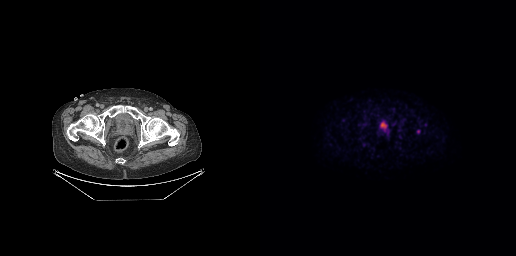
{"modality":"PSMA PET/CT","view":"axial","tracer":"18F","image_size":[516,256],"boxes_on":"pet_panel","coord_format":"x0,y0,x1,y1","lesion_bboxes":[],"small_foci_centers":[[418,131]]}